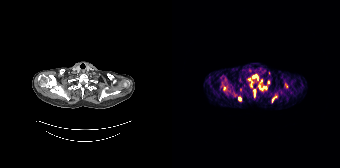
{"modality":"PSMA PET/CT","view":"axial","tracer":"68Ga-PSMA","image_size":[340,168],"boxes_on":"pet_panel","coord_format":"x0,y0,x1,y1","partial":true,"lesion_bboxes":[[258,85,267,90],[250,77,253,81],[254,90,255,96],[272,96,276,102]],"small_foci_centers":[[239,98],[268,82],[255,75],[261,81],[224,87]]}